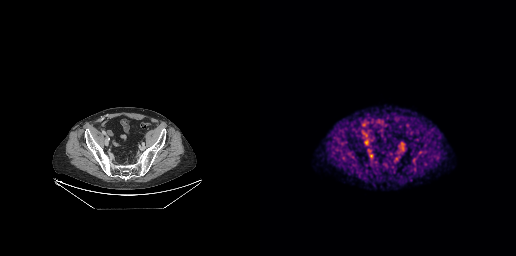
- Left: CT. Right: PSMA PET, same axial level, 18F tracer
- acquired on GE Discovery 690
Findings: No tumor lesions annotated on this slice.